Technique: Paired axial CT (left) and PSMA PET (right), [18F]PSMA-1007 tracer.
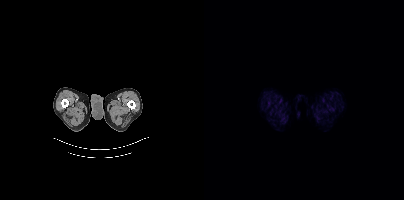
Findings: No PSMA-avid tumor lesions on this slice.